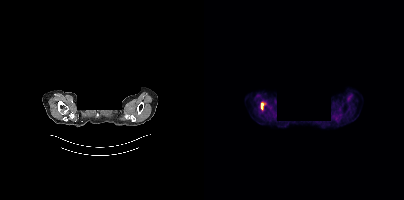
Face de-identified by blanking a block of the head. Left: CT. Right: PSMA PET, same axial level, 18F tracer. Acquired on Siemens Biograph mCT Flow 20. Slice 337 of 377.
Coordinates are pixels of the whole 404×200 image, on the PET (right) panel. PSMA-avid tumor lesion bounding boxes:
| # | x0 | y0 | x1 | y1 |
|---|---|---|---|---|
| 1 | 261 | 103 | 263 | 109 |